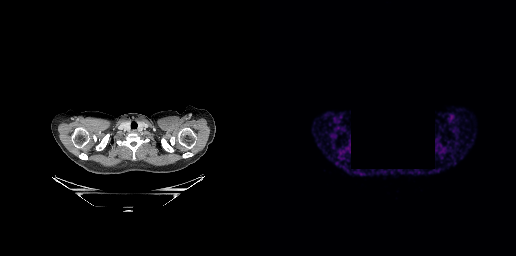
{"image_size":[516,256],"boxes_on":"pet_panel","coord_format":"x0,y0,x1,y1","psma_avid_lesions":false,"modality":"PSMA PET/CT","view":"axial","tracer":"68Ga","de-identification":"black rectangle is a privacy mask"}